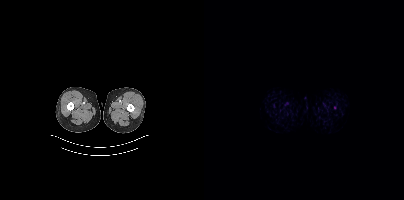
{"modality":"PSMA PET/CT","view":"axial","tracer":"[18F]PSMA-1007","image_size":[404,200],"boxes_on":"pet_panel","coord_format":"x0,y0,x1,y1","psma_avid_lesions":false}